Technique: Paired axial CT (left) and PSMA PET (right), 68Ga-PSMA tracer. slice 131 of 450. PET matrix 200×200, 4.1 mm in-plane voxel size.
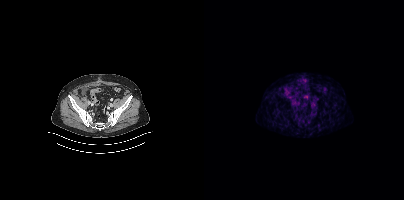
Findings: This slice has no annotated PSMA-avid lesion.